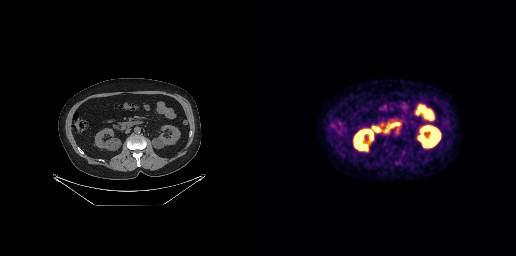
Negative for PSMA-avid disease on this slice.